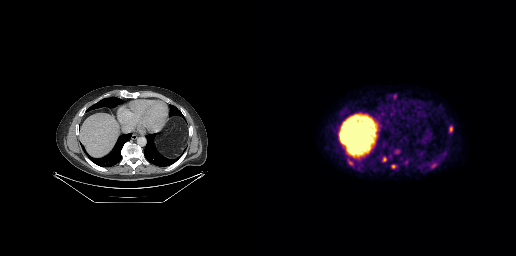
{"modality":"PSMA PET/CT","view":"axial","tracer":"18F","image_size":[516,256],"boxes_on":"pet_panel","coord_format":"x0,y0,x1,y1","lesion_bboxes":[[347,158,353,165],[449,126,452,132]],"small_foci_centers":[[433,165],[384,159],[393,166],[394,96],[353,158]]}